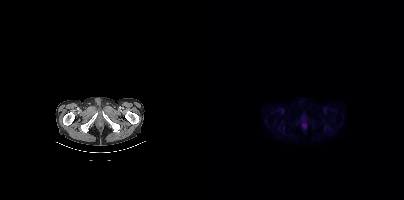
No tumor lesions annotated on this slice.